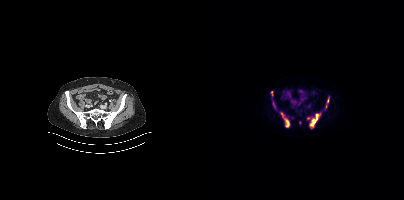
Left: CT. Right: PSMA PET, same axial level, [18F]PSMA-1007 tracer.
Coordinates are pixels of the whole 404×200 image, on the PET (right) panel. PSMA-avid tumor lesion bounding boxes (partial; 2 more foci not listed):
| # | x0 | y0 | x1 | y1 |
|---|---|---|---|---|
| 1 | 281 | 113 | 289 | 127 |
| 2 | 310 | 114 | 318 | 126 |
| 3 | 271 | 91 | 273 | 95 |
| 4 | 273 | 102 | 275 | 106 |
Small PSMA-avid focus (2 to 4 PET voxels across) near (center x, center y): (327, 100).